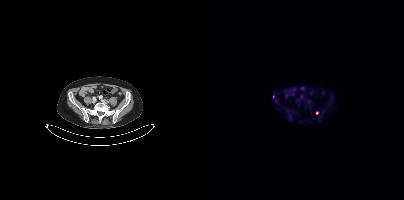
Two-panel axial: CT | PSMA PET, 18F-PSMA tracer. Slice position z = -120 mm. PET matrix 200×200, 4.1 mm in-plane voxel size. Coordinates are pixels of the whole 404×200 image, on the PET (right) panel. Small PSMA-avid foci (2 to 4 PET voxels across) near (center x, center y): (317, 113) / (273, 96).